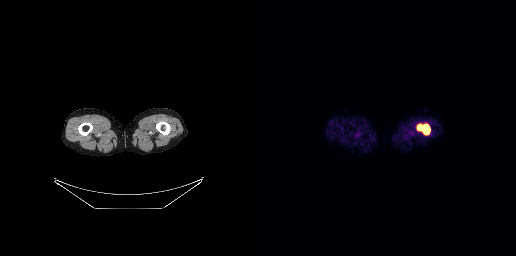
Coordinates are pixels of the whole 516×256 image, on the PET (right) panel. PSMA-avid tumor lesion bounding box (x0,y0,x1,y1): [417,124,430,134].